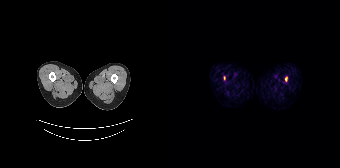
Coordinates are pixels of the whole 340×168 image, on the PET (right) panel. PSMA-avid tumor lesion bounding boxes:
| # | x0 | y0 | x1 | y1 |
|---|---|---|---|---|
| 1 | 285 | 77 | 287 | 81 |
Small PSMA-avid focus (2 to 4 PET voxels across) near (center x, center y): (224, 78).
Two-panel axial: CT | PSMA PET, [68Ga]Ga-PSMA-11 tracer. PET matrix 168×168, 4.1 mm in-plane voxel size.